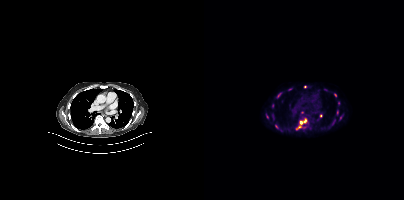
{"modality":"PSMA PET/CT","view":"axial","tracer":"18F","image_size":[404,200],"boxes_on":"pet_panel","coord_format":"x0,y0,x1,y1","partial":true,"lesion_bboxes":[[296,118,306,129],[277,93,281,97],[332,119,335,124]],"small_foci_centers":[[335,94],[276,126],[337,112],[305,86],[338,103],[272,105],[290,89],[320,115],[267,116],[340,117]]}